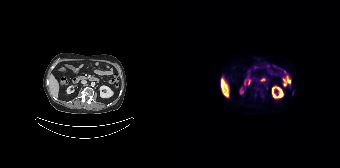
Coordinates are pixels of the whole 340×168 image, on the PET (right) panel. Small PSMA-avid focus (2 to 4 PET voxels across) near (center x, center y): (266, 87).